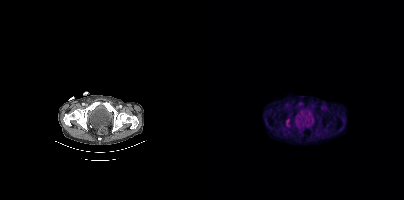
Coordinates are pixels of the whole 404×200 image, on the PET (right) panel. PSMA-avid tumor lesion bounding box (x0, y0)-(x1, y1): (286, 120)-(289, 126).